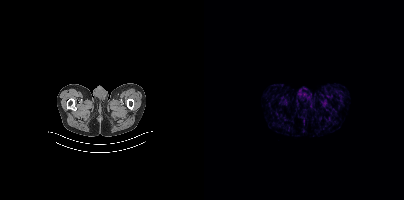
Technique: Left: CT. Right: PSMA PET, same axial level, [68Ga]Ga-PSMA-11 tracer. acquired on Siemens Biograph mCT Flow 20. slice position z = -1498 mm. PET matrix 200×200, 4.1 mm in-plane voxel size.
Findings: No tumor lesions annotated on this slice.